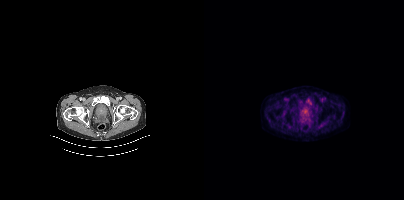
{"modality":"PSMA PET/CT","view":"axial","tracer":"[18F]PSMA-1007","image_size":[404,200],"boxes_on":"pet_panel","coord_format":"x0,y0,x1,y1","lesion_bboxes":[],"small_foci_centers":[[305,112]]}